- Left: CT. Right: PSMA PET, same axial level, [18F]PSMA-1007 tracer
- slice position z = -702 mm
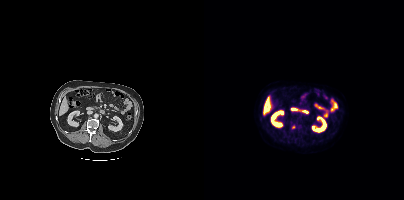
Findings: Coordinates are pixels of the whole 404×200 image, on the PET (right) panel. Small PSMA-avid focus (2 to 4 PET voxels across) near (center x, center y): (292, 127).